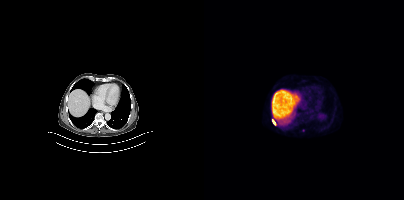
modality: PSMA PET/CT | tracer: 18F | view: axial
Coordinates are pixels of the whole 404×200 image, on the PET (right) panel. (showing 1 of 2 foci) PSMA-avid tumor lesion bounding box (x1, y1, x2, y2): x1=272 y1=120 x2=278 y2=125.